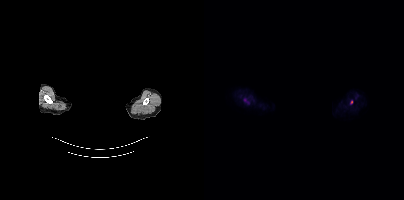
Findings: Coordinates are pixels of the whole 404×200 image, on the PET (right) panel. (showing 2 of 3 foci) Small PSMA-avid foci (2 to 4 PET voxels across) near (center x, center y): (351, 102); (245, 100).
Technique: Left: CT. Right: PSMA PET, same axial level, 18F-PSMA tracer. acquired on Siemens Biograph mCT Flow 20. PET matrix 200×200, 4.1 mm in-plane voxel size.
Note: The face region was removed for patient privacy by blanking a rectangle over the head.